Two-panel axial: CT | PSMA PET, 18F tracer. Acquired on Siemens Biograph mCT Flow 20. Slice position z = -844 mm. PET matrix 200×200, 4.1 mm in-plane voxel size.
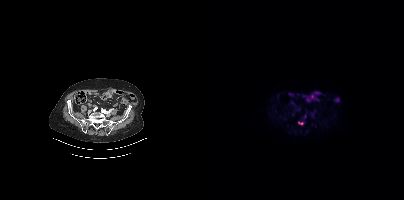
Coordinates are pixels of the whole 404×200 image, on the PET (right) panel. (showing 1 of 2 foci) PSMA-avid tumor lesion bounding box (x1, y1, x2, y2): x1=298 y1=121 x2=303 y2=125.